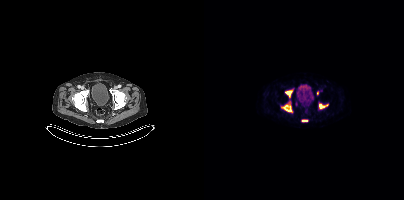
Coordinates are pixels of the whole 404×200 image, on the PET (right) panel. (showing 5 of 7 foci) PSMA-avid tumor lesion bounding boxes (x0, y0)-(x1, y1): (282, 104)-(291, 111) / (285, 90)-(292, 96) / (319, 104)-(325, 108) / (302, 120)-(307, 121). Small PSMA-avid focus (2 to 4 PET voxels across) near (center x, center y): (317, 93). Paired axial CT (left) and PSMA PET (right), 18F tracer. Slice position z = -959 mm. PET matrix 200×200, 4.1 mm in-plane voxel size.